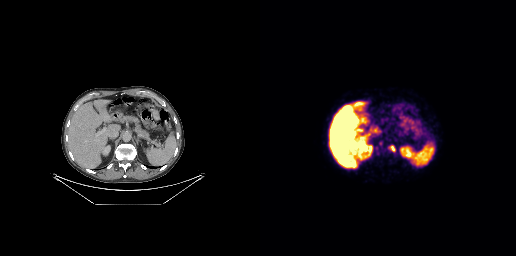
Coordinates are pixels of the whole 516×256 image, on the PET (right) panel. PSMA-avid tumor lesion bounding box (x0, y0)-(x1, y1): (388, 145)-(395, 152). Small PSMA-avid focus (2 to 4 PET voxels across) near (center x, center y): (380, 143).